modality: PSMA PET/CT | tracer: [68Ga]Ga-PSMA-11 | view: axial
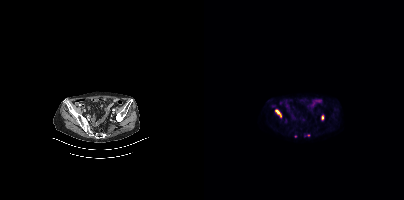
Coordinates are pixels of the whole 404×200 image, on the PET (right) panel. (showing 4 of 5 foci) PSMA-avid tumor lesion bounding boxes (x0, y0)-(x1, y1): (275, 110)-(281, 116) | (304, 134)-(309, 136). Small PSMA-avid foci (2 to 4 PET voxels across) near (center x, center y): (273, 106) | (322, 117).